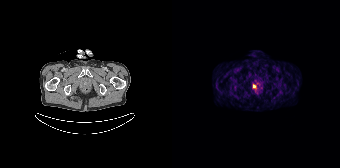
Coordinates are pixels of the whole 340×168 image, on the PET (right) panel. PSMA-avid tumor lesion bounding boxes:
| # | x0 | y0 | x1 | y1 |
|---|---|---|---|---|
| 1 | 253 | 84 | 256 | 88 |
Left: CT. Right: PSMA PET, same axial level, 68Ga tracer. Acquired on Siemens Biograph 64-4R TruePoint. Slice position z = -820 mm.